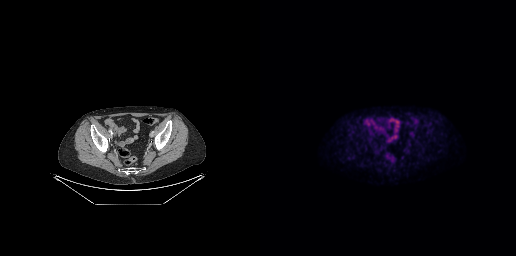
Technique: Paired axial CT (left) and PSMA PET (right), 18F tracer. slice position z = -649 mm. PET matrix 256×256, 2.7 mm in-plane voxel size.
Findings: Negative for PSMA-avid disease on this slice.